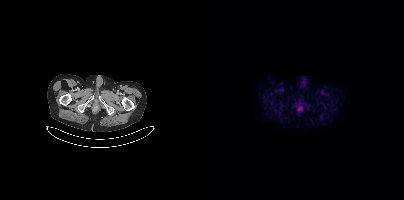
Technique: Two-panel axial: CT | PSMA PET, 18F-PSMA tracer. PET matrix 200×200, 4.1 mm in-plane voxel size.
Findings: This slice has no annotated PSMA-avid lesion.